redaction: head region blanked (face removed) | modality: PSMA PET/CT | tracer: 18F | view: axial | PET matrix: 200×200
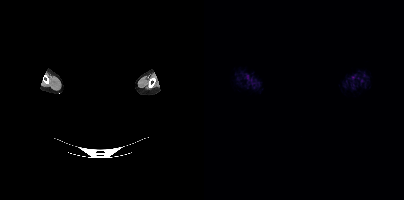
No PSMA-avid tumor lesions on this slice.